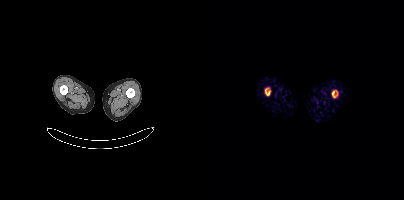
modality: PSMA PET/CT | tracer: [18F]PSMA-1007 | view: axial | PET matrix: 200×200
Coordinates are pixels of the whole 404×200 image, on the PET (right) panel. PSMA-avid tumor lesion bounding boxes (x0,y0,x1,y1): [265,87,270,95] [332,90,337,97].